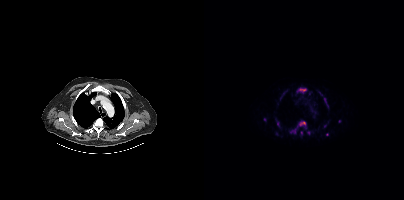
Coordinates are pixels of the whole 404×200 image, on the PET (right) panel. (showing 11 of 12 foci) PSMA-avid tumor lesion bounding boxes (x1, y1, x2, y2): x1=289 y1=120 x2=306 y2=134 / x1=297 y1=88 x2=306 y2=93 / x1=277 y1=121 x2=279 y2=126 / x1=300 y1=131 x2=302 y2=135 / x1=324 y1=98 x2=326 y2=102. Small PSMA-avid foci (2 to 4 PET voxels across) near (center x, center y): (265, 119) / (308, 132) / (327, 134) / (339, 121) / (325, 126) / (276, 133).